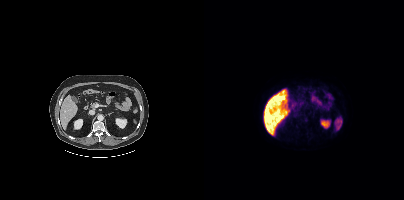
No PSMA-avid tumor lesions on this slice.